Technique: Paired axial CT (left) and PSMA PET (right), 18F-PSMA tracer. acquired on GE Discovery 690. slice position z = -716 mm. PET matrix 256×256, 2.7 mm in-plane voxel size.
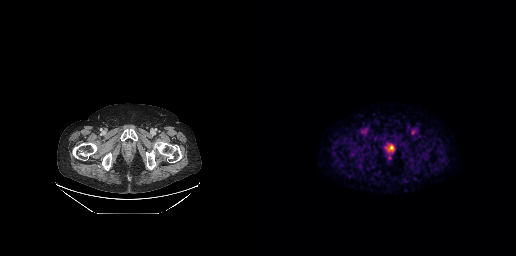
Findings: Coordinates are pixels of the whole 516×256 image, on the PET (right) panel. Small PSMA-avid focus (2 to 4 PET voxels across) near (center x, center y): (391, 147).